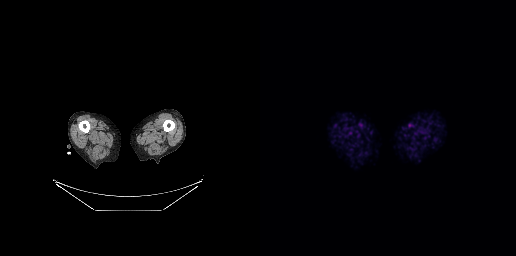
No PSMA-avid tumor lesions on this slice.
modality: PSMA PET/CT | tracer: [18F]PSMA-1007 | view: axial | PET matrix: 256×256